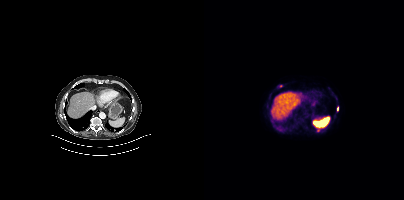
Two-panel axial: CT | PSMA PET, 18F tracer. Acquired on Siemens Biograph mCT Flow 20. Coordinates are pixels of the whole 404×200 image, on the PET (right) panel. Small PSMA-avid foci (2 to 4 PET voxels across) near (center x, center y): (280, 86) (337, 108) (318, 130).